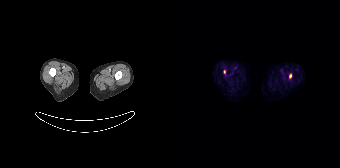
{"modality":"PSMA PET/CT","view":"axial","tracer":"[68Ga]Ga-PSMA-11","image_size":[340,168],"boxes_on":"pet_panel","coord_format":"x0,y0,x1,y1","lesion_bboxes":[],"small_foci_centers":[[290,75],[224,72]]}